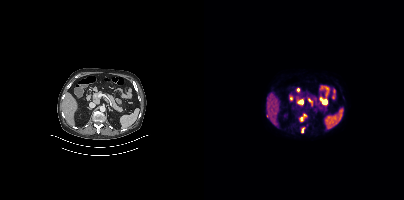
Coordinates are pixels of the whole 404×200 image, on the PET (right) panel. PSMA-avid tumor lesion bounding boxes (x0,y0,x1,y1): [300,114,305,121] [302,128,303,132].